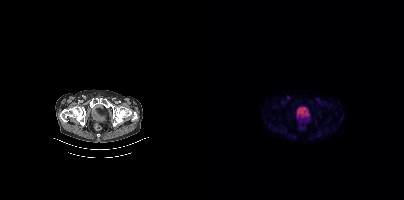
Technique: Left: CT. Right: PSMA PET, same axial level, 18F-PSMA tracer. slice 75 of 452.
Findings: Coordinates are pixels of the whole 404×200 image, on the PET (right) panel. Small PSMA-avid focus (2 to 4 PET voxels across) near (center x, center y): (288, 97).